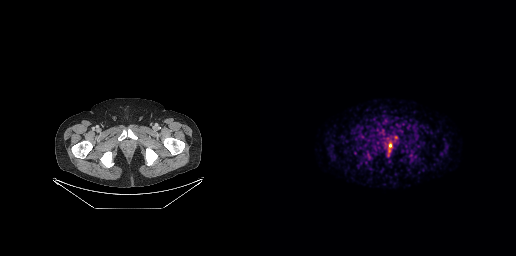
Coordinates are pixels of the whole 516×256 image, on the PET (right) panel. PSMA-avid tumor lesion bounding box (x0, y0)-(x1, y1): (388, 142)-(392, 147). Small PSMA-avid focus (2 to 4 PET voxels across) near (center x, center y): (395, 137).